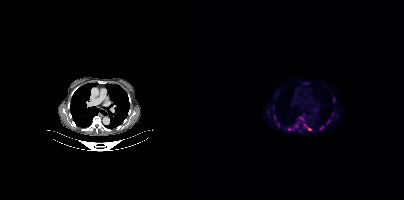
Coordinates are pixels of the whole 404×200 image, on the PET (right) panel. PSMA-avid tumor lesion bounding boxes (x1, y1, x2, y2): x1=304 y1=124 x2=311 y2=130 | x1=288 y1=128 x2=294 y2=130 | x1=299 y1=117 x2=303 y2=119 | x1=273 y1=114 x2=275 y2=118. Small PSMA-avid foci (2 to 4 PET voxels across) near (center x, center y): (296, 126) | (321, 128) | (267, 112) | (278, 124) | (272, 107) | (333, 99) | (327, 122).